Left: CT. Right: PSMA PET, same axial level, 18F tracer. Slice position z = -750 mm. PET matrix 200×200, 4.1 mm in-plane voxel size.
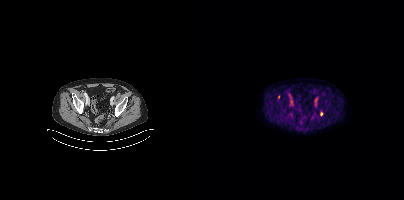
Coordinates are pixels of the whole 404×200 image, on the PET (right) panel. Small PSMA-avid foci (2 to 4 PET voxels across) near (center x, center y): (278, 96) / (321, 113).